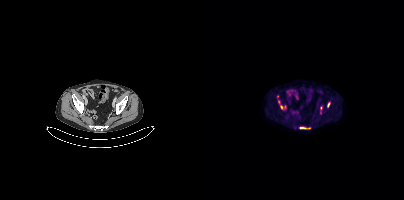
Paired axial CT (left) and PSMA PET (right), [18F]PSMA-1007 tracer. Slice 102 of 415. Coordinates are pixels of the whole 404×200 image, on the PET (right) panel. (showing 7 of 8 foci) PSMA-avid tumor lesion bounding boxes (x0, y0)-(x1, y1): (327, 102)-(330, 107); (300, 127)-(310, 128); (280, 105)-(283, 109); (320, 106)-(322, 110). Small PSMA-avid foci (2 to 4 PET voxels across) near (center x, center y): (279, 101); (277, 96); (320, 112).